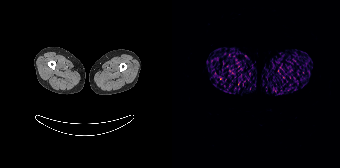
Findings: No PSMA-avid tumor lesions on this slice.
- Left: CT. Right: PSMA PET, same axial level, 68Ga-PSMA tracer